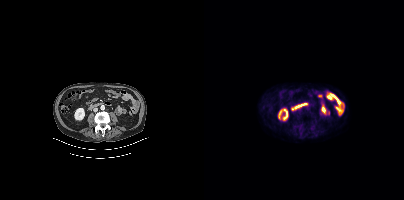
Findings: Negative for PSMA-avid disease on this slice.
Technique: Left: CT. Right: PSMA PET, same axial level, 18F tracer. acquired on Siemens Biograph mCT Flow 20.